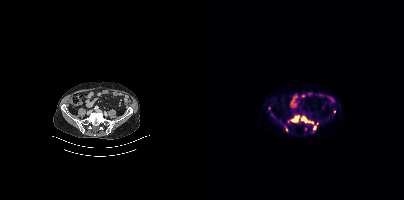
Paired axial CT (left) and PSMA PET (right), 18F-PSMA tracer. Acquired on Siemens Biograph mCT Flow 20. Slice 133 of 413.
Coordinates are pixels of the whole 404×200 image, on the PET (right) panel. PSMA-avid tumor lesion bounding boxes:
| # | x0 | y0 | x1 | y1 |
|---|---|---|---|---|
| 1 | 301 | 117 | 313 | 123 |
| 2 | 291 | 116 | 298 | 122 |
Small PSMA-avid foci (2 to 4 PET voxels across) near (center x, center y): (314, 127); (334, 111); (272, 115); (269, 108); (317, 123); (286, 129).